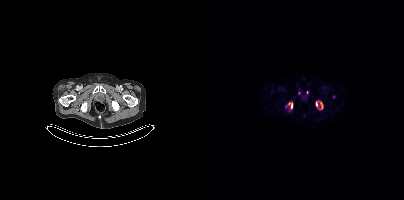
- Two-panel axial: CT | PSMA PET, [18F]PSMA-1007 tracer
- acquired on Siemens Biograph mCT Flow 20
- PET matrix 200×200, 4.1 mm in-plane voxel size
Findings: Coordinates are pixels of the whole 404×200 image, on the PET (right) panel. (showing 3 of 5 foci) PSMA-avid tumor lesion bounding boxes (x0,y0,x1,y1): [288,103,292,108] [320,102,322,109] [316,101,317,106].